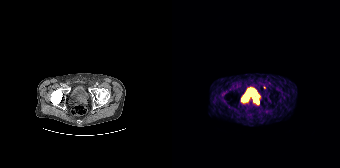
{"image_size":[340,168],"boxes_on":"pet_panel","coord_format":"x0,y0,x1,y1","lesion_bboxes":[[252,96,258,105]],"small_foci_centers":[[264,87]],"modality":"PSMA PET/CT","view":"axial","tracer":"68Ga"}